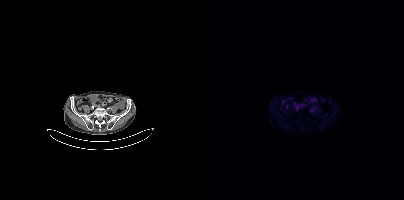
modality: PSMA PET/CT | tracer: [18F]PSMA-1007 | view: axial
No tumor lesions annotated on this slice.